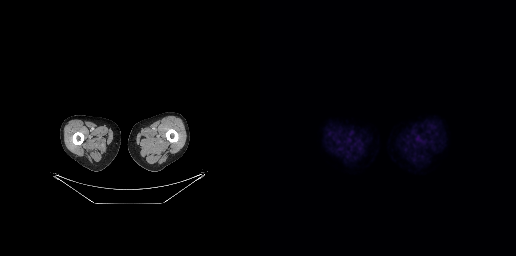
Findings: Negative for PSMA-avid disease on this slice.
- Two-panel axial: CT | PSMA PET, 18F tracer
- PET matrix 256×256, 2.7 mm in-plane voxel size